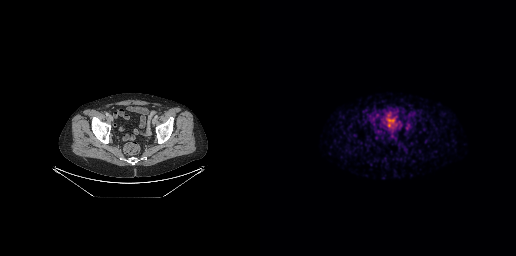
{"modality":"PSMA PET/CT","view":"axial","tracer":"68Ga-PSMA","image_size":[516,256],"boxes_on":"pet_panel","coord_format":"x0,y0,x1,y1","psma_avid_lesions":false}